modality: PSMA PET/CT | tracer: 18F-PSMA | view: axial | deidentification: region blacked out before release
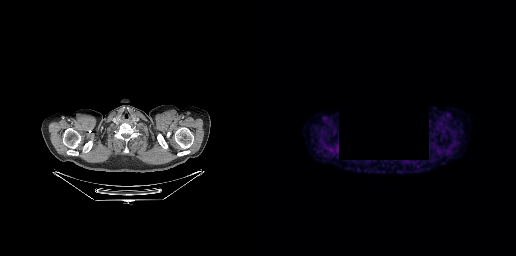
No tumor lesions annotated on this slice.